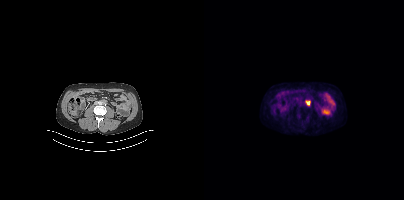
Findings: Coordinates are pixels of the whole 404×200 image, on the PET (right) panel. PSMA-avid tumor lesion bounding box (x1, y1, x2, y2): x1=306 y1=100 x2=310 y2=105.
- Paired axial CT (left) and PSMA PET (right), [18F]PSMA-1007 tracer
- acquired on Siemens Biograph mCT Flow 20
- PET matrix 200×200, 4.1 mm in-plane voxel size